Left: CT. Right: PSMA PET, same axial level, [18F]PSMA-1007 tracer. Slice position z = -324 mm. De-identified by setting a box covering the face to black before release.
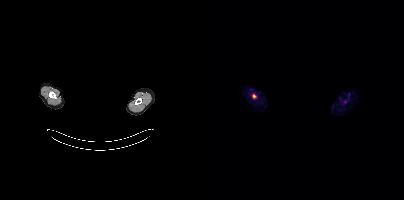
Coordinates are pixels of the whole 404×200 image, on the PET (right) panel. Small PSMA-avid focus (2 to 4 PET voxels across) near (center x, center y): (254, 95).